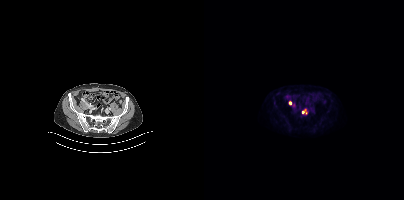
Coordinates are pixels of the whole 404×200 image, on the PET (right) panel. (showing 2 of 4 foci) PSMA-avid tumor lesion bounding box (x0, y0)-(x1, y1): (302, 109)-(305, 113). Small PSMA-avid focus (2 to 4 PET voxels across) near (center x, center y): (289, 102).